Technique: Left: CT. Right: PSMA PET, same axial level, 18F-PSMA tracer. PET matrix 256×256, 2.7 mm in-plane voxel size.
Note: Head region blanked for anonymization (face removed).
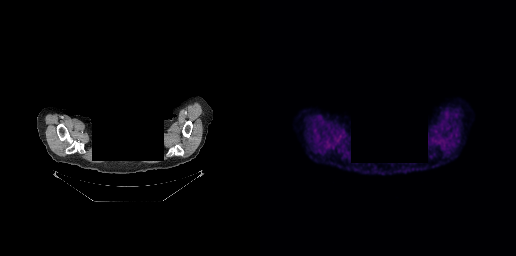
Findings: No PSMA-avid tumor lesions on this slice.